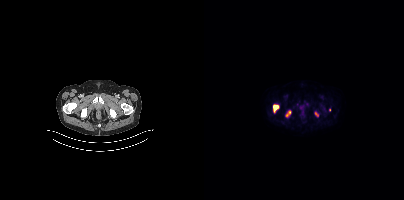
{"modality":"PSMA PET/CT","view":"axial","tracer":"18F-PSMA","image_size":[404,200],"boxes_on":"pet_panel","coord_format":"x0,y0,x1,y1","lesion_bboxes":[[273,104,278,112],[286,111,291,116],[315,112,318,116]],"small_foci_centers":[[329,109]]}